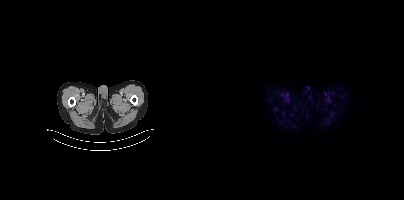
Left: CT. Right: PSMA PET, same axial level, 18F tracer. PET matrix 200×200, 4.1 mm in-plane voxel size. This slice has no annotated PSMA-avid lesion.